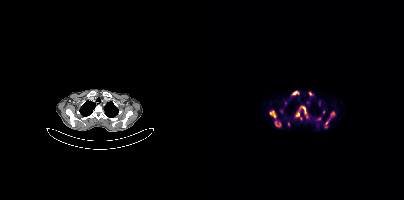
{"modality":"PSMA PET/CT","view":"axial","tracer":"68Ga-PSMA","image_size":[404,200],"boxes_on":"pet_panel","coord_format":"x0,y0,x1,y1","lesion_bboxes":[[269,110,275,117],[291,91,298,95],[296,113,302,119],[275,122,280,126],[302,106,306,115],[280,109,283,113]],"small_foci_centers":[[332,113],[310,93],[326,122],[288,123],[285,103],[319,118],[323,111],[325,126]]}